Technique: Paired axial CT (left) and PSMA PET (right), [68Ga]Ga-PSMA-11 tracer. slice position z = -770 mm.
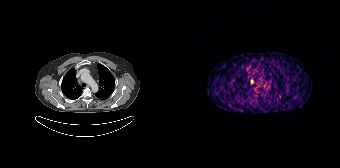
Findings: Coordinates are pixels of the whole 340×168 image, on the PET (right) panel. Small PSMA-avid focus (2 to 4 PET voxels across) near (center x, center y): (251, 81).